- Left: CT. Right: PSMA PET, same axial level, 18F-PSMA tracer
- acquired on Siemens Biograph mCT Flow 20
- PET matrix 200×200, 4.1 mm in-plane voxel size
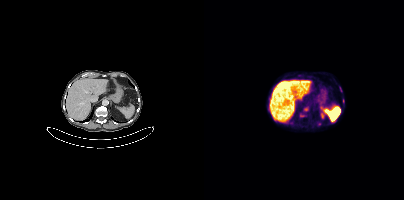
Findings: Only PSMA-avid lesion pieces thinner than 2 PET voxels on this slice (not listed).